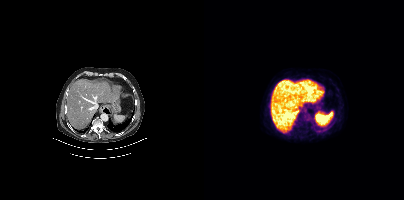
Findings: No tumor lesions annotated on this slice.
- Paired axial CT (left) and PSMA PET (right), 18F-PSMA tracer
- PET matrix 200×200, 4.1 mm in-plane voxel size